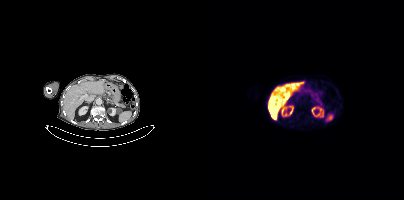
Two-panel axial: CT | PSMA PET, 18F-PSMA tracer. This slice has no annotated PSMA-avid lesion.